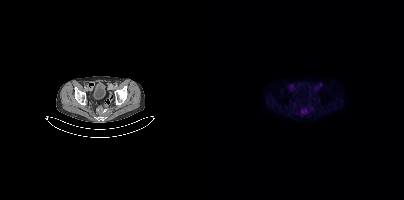
Coordinates are pixels of the whole 404×200 image, on the PET (right) panel. PSMA-avid tumor lesion bounding box (x0,y0,x1,y1): [301,109,306,113].